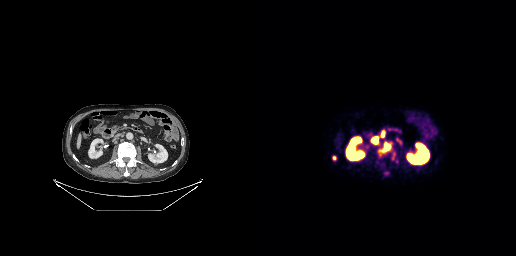
Two-panel axial: CT | PSMA PET, [68Ga]Ga-PSMA-11 tracer. PET matrix 256×256, 2.7 mm in-plane voxel size.
Coordinates are pixels of the whole 516×256 image, on the PET (right) panel. PSMA-avid tumor lesion bounding boxes:
| # | x0 | y0 | x1 | y1 |
|---|---|---|---|---|
| 1 | 379 | 143 | 390 | 154 |
| 2 | 372 | 137 | 377 | 143 |
| 3 | 332 | 156 | 336 | 160 |
Small PSMA-avid foci (2 to 4 PET voxels across) near (center x, center y): (393, 157); (382, 134).